Technique: Paired axial CT (left) and PSMA PET (right), [18F]PSMA-1007 tracer. slice position z = -680 mm. PET matrix 256×256, 2.7 mm in-plane voxel size.
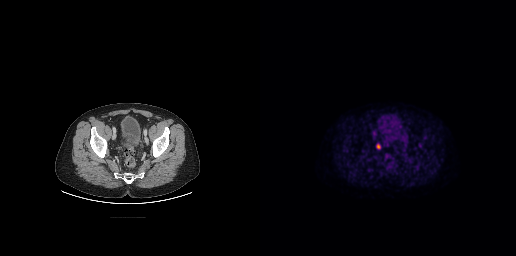
Findings: Coordinates are pixels of the whole 516×256 image, on the PET (right) panel. PSMA-avid tumor lesion bounding box (x1, y1, x2, y2): x1=376 y1=144 x2=380 y2=148.